Left: CT. Right: PSMA PET, same axial level, [18F]PSMA-1007 tracer. Acquired on Siemens Biograph mCT Flow 20. Slice position z = -1534 mm.
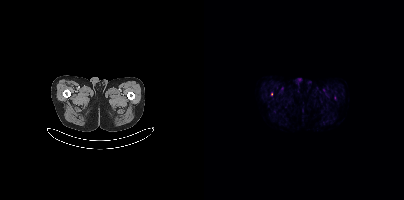
Only PSMA-avid lesion pieces thinner than 2 PET voxels on this slice (not listed).